- Paired axial CT (left) and PSMA PET (right), [18F]PSMA-1007 tracer
- acquired on Siemens Biograph mCT Flow 20
- PET matrix 200×200, 4.1 mm in-plane voxel size
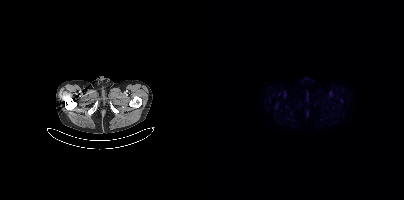
Findings: Coordinates are pixels of the whole 404×200 image, on the PET (right) panel. Small PSMA-avid focus (2 to 4 PET voxels across) near (center x, center y): (341, 100).